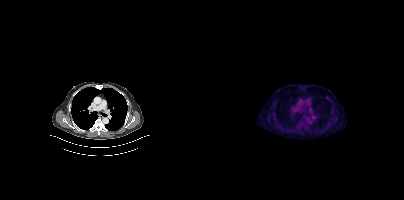
{"modality":"PSMA PET/CT","view":"axial","tracer":"[18F]PSMA-1007","image_size":[404,200],"boxes_on":"pet_panel","coord_format":"x0,y0,x1,y1","psma_avid_lesions":false}